modality: PSMA PET/CT | tracer: 18F | view: axial
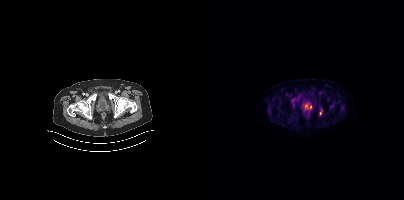
Coordinates are pixels of the whole 404×200 image, on the PET (right) panel. PSMA-avid tumor lesion bounding box (x0, y0)-(x1, y1): (304, 103)-(308, 108). Small PSMA-avid foci (2 to 4 PET voxels across) near (center x, center y): (310, 107) / (320, 113) / (332, 105).